Technique: Paired axial CT (left) and PSMA PET (right), [68Ga]Ga-PSMA-11 tracer. acquired on Siemens Biograph mCT Flow 20. slice 148 of 409.
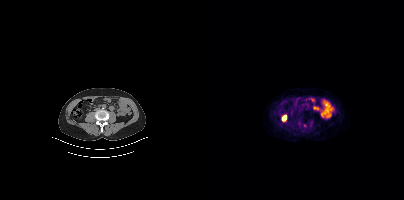
Findings: Negative for PSMA-avid disease on this slice.